Technique: Paired axial CT (left) and PSMA PET (right), [68Ga]Ga-PSMA-11 tracer. slice position z = -1268 mm. PET matrix 168×168, 4.1 mm in-plane voxel size.
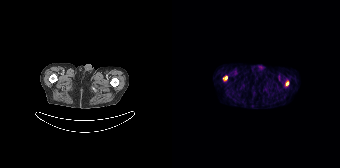
Findings: Coordinates are pixels of the whole 340×168 image, on the PET (right) panel. PSMA-avid tumor lesion bounding boxes (x0,y0,x1,y1): [223,76,227,80]; [286,81,288,85].